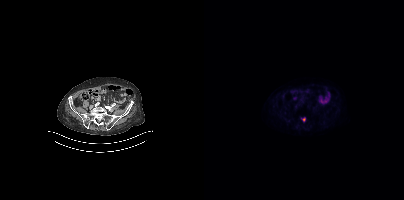
Left: CT. Right: PSMA PET, same axial level, 18F-PSMA tracer. Acquired on Siemens Biograph mCT Flow 20. PET matrix 200×200, 4.1 mm in-plane voxel size. Coordinates are pixels of the whole 404×200 image, on the PET (right) panel. PSMA-avid tumor lesion bounding box (x0,y0,x1,y1): [302,117,305,121]. Small PSMA-avid focus (2 to 4 PET voxels across) near (center x, center y): (288, 120).